Paired axial CT (left) and PSMA PET (right), 18F tracer. Acquired on GE Discovery 690.
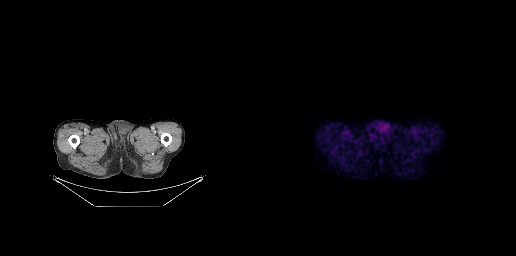
Negative for PSMA-avid disease on this slice.